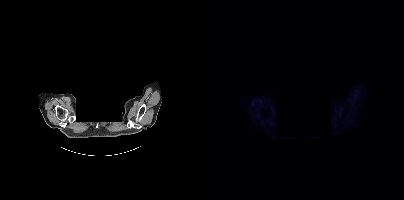
{"modality":"PSMA PET/CT","view":"axial","tracer":"[18F]PSMA-1007","image_size":[404,200],"boxes_on":"pet_panel","coord_format":"x0,y0,x1,y1","deidentification":"head region blacked out before release","psma_avid_lesions":false}